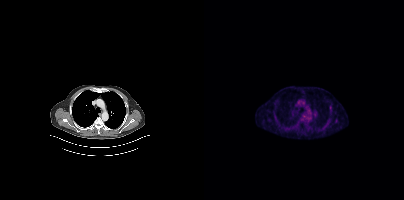
{"image_size":[404,200],"boxes_on":"pet_panel","coord_format":"x0,y0,x1,y1","partial":true,"lesion_bboxes":[],"modality":"PSMA PET/CT","view":"axial","tracer":"[18F]PSMA-1007"}